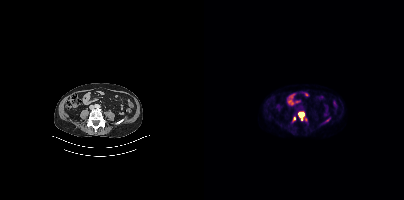
{"modality":"PSMA PET/CT","view":"axial","tracer":"18F-PSMA","image_size":[404,200],"boxes_on":"pet_panel","coord_format":"x0,y0,x1,y1","lesion_bboxes":[[299,112,304,117]],"small_foci_centers":[[294,118],[301,119]]}